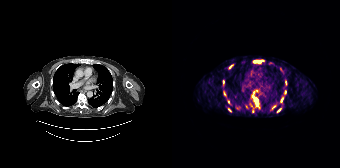
Technique: Two-panel axial: CT | PSMA PET, 68Ga-PSMA tracer. slice position z = -850 mm. PET matrix 168×168, 4.1 mm in-plane voxel size.
Findings: Coordinates are pixels of the whole 340×168 image, on the PET (right) panel. (showing 11 of 14 foci) PSMA-avid tumor lesion bounding boxes (x0,y0,x1,y1): [250,98,258,112]; [254,60,263,63]; [229,64,233,68]; [253,90,256,94]; [281,98,282,102]. Small PSMA-avid foci (2 to 4 PET voxels across) near (center x, center y): (278, 110); (285, 82); (224, 93); (228, 101); (285, 92); (229, 110).